Left: CT. Right: PSMA PET, same axial level, 18F-PSMA tracer. Acquired on Siemens Biograph mCT Flow 20.
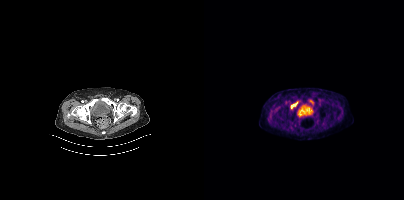
Coordinates are pixels of the whole 404×200 image, on the PET (right) panel. PSMA-avid tumor lesion bounding boxes:
| # | x0 | y0 | x1 | y1 |
|---|---|---|---|---|
| 1 | 291 | 102 | 297 | 107 |